Two-panel axial: CT | PSMA PET, 68Ga tracer.
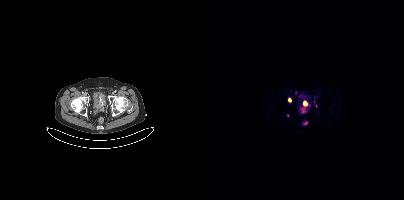
Coordinates are pixels of the whole 404×200 image, on the PET (right) panel. PSMA-avid tumor lesion bounding boxes (partial; 1 more focus not listed):
| # | x0 | y0 | x1 | y1 |
|---|---|---|---|---|
| 1 | 300 | 107 | 305 | 112 |
| 2 | 304 | 102 | 306 | 106 |
Small PSMA-avid foci (2 to 4 PET voxels across) near (center x, center y): (304, 123); (289, 100); (295, 92); (316, 105); (287, 115).